Two-panel axial: CT | PSMA PET, [18F]PSMA-1007 tracer. Acquired on Siemens Biograph mCT Flow 20. PET matrix 200×200, 4.1 mm in-plane voxel size.
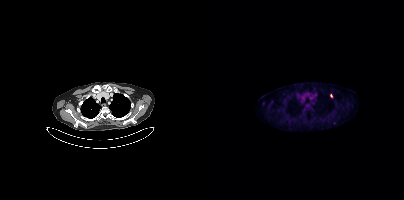
Only PSMA-avid lesion pieces thinner than 2 PET voxels on this slice (not listed).